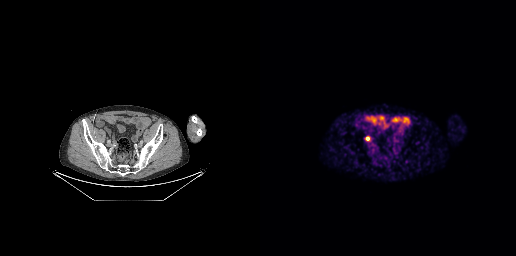
- Two-panel axial: CT | PSMA PET, [68Ga]Ga-PSMA-11 tracer
- slice position z = -729 mm
- PET matrix 256×256, 2.7 mm in-plane voxel size
Findings: Coordinates are pixels of the whole 516×256 image, on the PET (right) panel. Small PSMA-avid focus (2 to 4 PET voxels across) near (center x, center y): (367, 138).